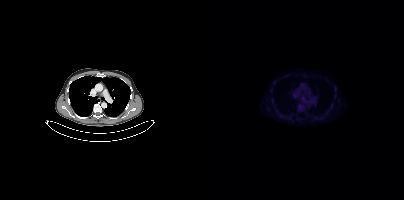
Coordinates are pixels of the whole 404×200 image, on the PET (right) panel. Small PSMA-avid focus (2 to 4 PET voxels across) near (center x, center y): (302, 98). Left: CT. Right: PSMA PET, same axial level, 18F tracer. Slice position z = -510 mm.